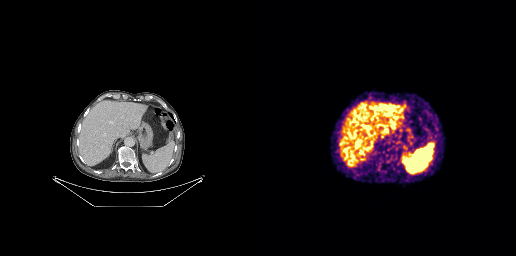
No tumor lesions annotated on this slice.